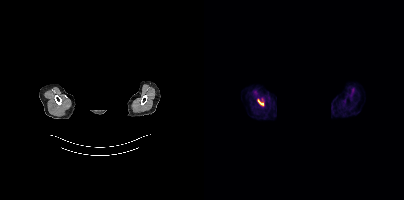
Privacy masking over the head, with the pixels inside a rectangle set to black. Left: CT. Right: PSMA PET, same axial level, [18F]PSMA-1007 tracer. Slice 349 of 377. PET matrix 200×200, 4.1 mm in-plane voxel size. Coordinates are pixels of the whole 404×200 image, on the PET (right) panel. PSMA-avid tumor lesion bounding box (x0, y0)-(x1, y1): (258, 100)-(263, 105).